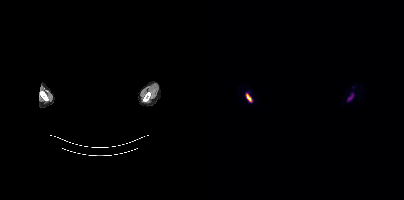
Coordinates are pixels of the whole 404×200 image, on the PET (right) panel. PSMA-avid tumor lesion bounding boxes:
| # | x0 | y0 | x1 | y1 |
|---|---|---|---|---|
| 1 | 246 | 93 | 251 | 101 |
| 2 | 347 | 96 | 352 | 101 |
Head region blanked for anonymization (face removed). Paired axial CT (left) and PSMA PET (right), [68Ga]Ga-PSMA-11 tracer. Acquired on Siemens Biograph mCT Flow 20. PET matrix 200×200, 4.1 mm in-plane voxel size.